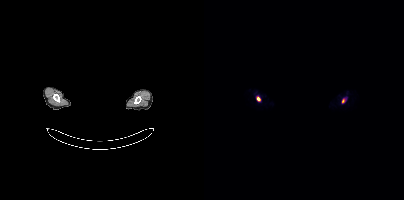
Two-panel axial: CT | PSMA PET, 68Ga tracer. Slice position z = -495 mm. Face de-identified by blanking a block of the head. Coordinates are pixels of the whole 404×200 image, on the PET (right) panel. Small PSMA-avid foci (2 to 4 PET voxels across) near (center x, center y): (258, 98) | (343, 100).